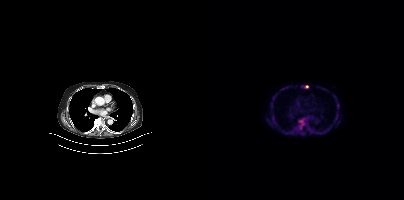
Technique: Two-panel axial: CT | PSMA PET, [18F]PSMA-1007 tracer. PET matrix 200×200, 4.1 mm in-plane voxel size.
Findings: Coordinates are pixels of the whole 404×200 image, on the PET (right) panel. PSMA-avid tumor lesion bounding boxes (x0, y0)-(x1, y1): (298, 119)-(305, 128); (307, 126)-(311, 130). Small PSMA-avid focus (2 to 4 PET voxels across) near (center x, center y): (307, 86).